The head region is masked for de-identification.
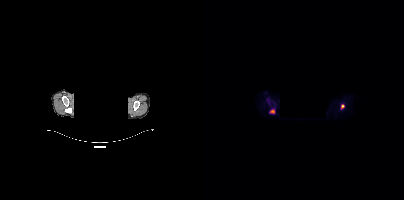
Coordinates are pixels of the whole 404×200 image, on the PET (right) panel. PSMA-avid tumor lesion bounding boxes (x0, y0)-(x1, y1): (269, 109)-(274, 113); (341, 104)-(344, 108).